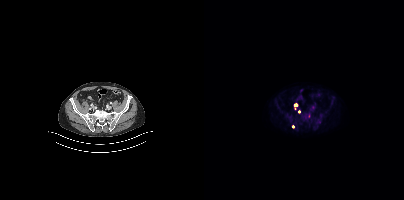
Coordinates are pixels of the whole 404×200 image, on the PET (right) panel. (showing 1 of 4 foci) Small PSMA-avid focus (2 to 4 PET voxels across) near (center x, center y): (295, 104). Two-panel axial: CT | PSMA PET, 18F-PSMA tracer. Slice 113 of 421. PET matrix 200×200, 4.1 mm in-plane voxel size.